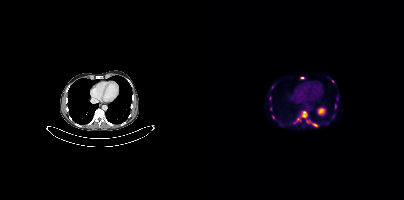
{"modality":"PSMA PET/CT","view":"axial","tracer":"[18F]PSMA-1007","image_size":[404,200],"boxes_on":"pet_panel","coord_format":"x0,y0,x1,y1","partial":true,"lesion_bboxes":[[294,111,307,123],[306,120,317,126],[300,77,304,79]],"small_foci_centers":[[332,81],[335,106]]}